Technique: Left: CT. Right: PSMA PET, same axial level, [18F]PSMA-1007 tracer. slice 118 of 165.
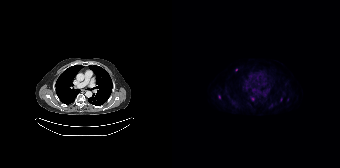
Findings: Coordinates are pixels of the whole 340×168 image, on the PET (right) panel. (showing 1 of 2 foci) Small PSMA-avid focus (2 to 4 PET voxels across) near (center x, center y): (219, 96).